deidentification: head region blanked (face removed) | modality: PSMA PET/CT | tracer: [18F]PSMA-1007 | view: axial
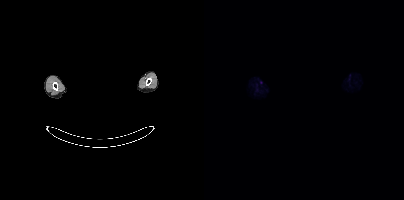
No tumor lesions annotated on this slice.